Left: CT. Right: PSMA PET, same axial level, [18F]PSMA-1007 tracer. Acquired on Siemens Biograph mCT Flow 20.
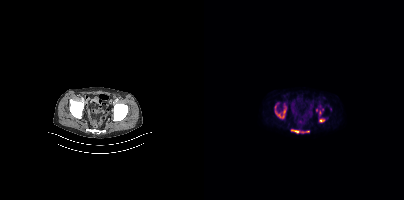
Coordinates are pixels of the whole 404×200 image, on the PET (right) panel. PSMA-avid tumor lesion bounding boxes (partial; 2 more foci not listed):
| # | x0 | y0 | x1 | y1 |
|---|---|---|---|---|
| 1 | 275 | 105 | 286 | 118 |
| 2 | 291 | 129 | 309 | 133 |
| 3 | 319 | 119 | 324 | 122 |